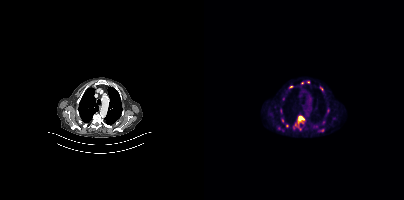
- Left: CT. Right: PSMA PET, same axial level, [18F]PSMA-1007 tracer
- slice 272 of 373
- PET matrix 200×200, 4.1 mm in-plane voxel size
Findings: Coordinates are pixels of the whole 404×200 image, on the PET (right) panel. (showing 8 of 11 foci) PSMA-avid tumor lesion bounding boxes (x0, y0)-(x1, y1): (293, 115)-(305, 130); (306, 81)-(310, 83). Small PSMA-avid foci (2 to 4 PET voxels across) near (center x, center y): (321, 130); (290, 86); (322, 90); (302, 83); (282, 119); (286, 125).